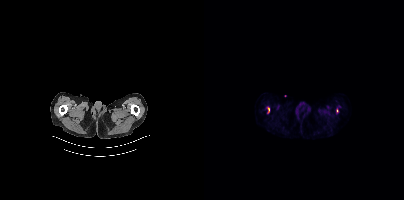
Technique: Paired axial CT (left) and PSMA PET (right), [18F]PSMA-1007 tracer. PET matrix 200×200, 4.1 mm in-plane voxel size.
Findings: Coordinates are pixels of the whole 404×200 image, on the PET (right) panel. PSMA-avid tumor lesion bounding box (x0,y0,x1,y1): [267,107,269,113]. Small PSMA-avid focus (2 to 4 PET voxels across) near (center x, center y): (337, 110).